Left: CT. Right: PSMA PET, same axial level, [18F]PSMA-1007 tracer. Slice 312 of 433. PET matrix 200×200, 4.1 mm in-plane voxel size.
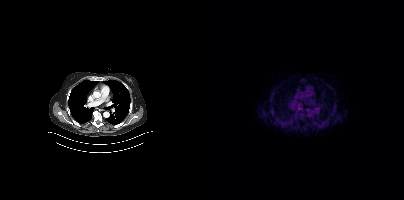
Negative for PSMA-avid disease on this slice.